- Paired axial CT (left) and PSMA PET (right), 18F tracer
- acquired on Siemens Biograph mCT Flow 20
- slice position z = -257 mm
- any black rectangle over the head is a privacy mask, not anatomy
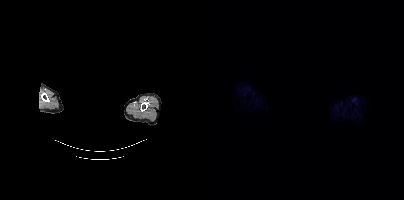
Findings: This slice has no annotated PSMA-avid lesion.